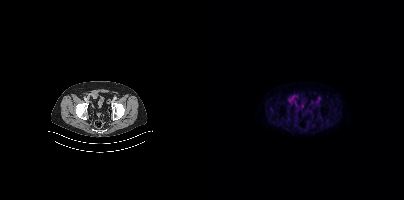
Coordinates are pixels of the whole 404×200 image, on the PET (right) panel. Small PSMA-avid focus (2 to 4 PET voxels across) near (center x, center y): (290, 99).